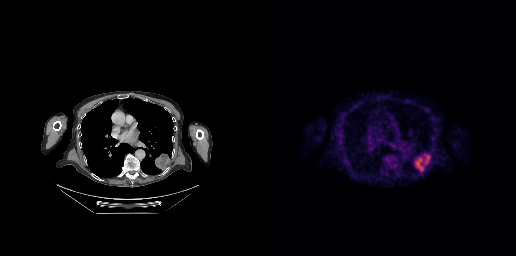
modality: PSMA PET/CT | tracer: 18F | view: axial | PET matrix: 256×256
Coordinates are pixels of the whole 516×256 image, on the PET (right) panel. PSMA-avid tumor lesion bounding box (x1, y1, x2, y2): x1=415 y1=154 x2=430 y2=171.